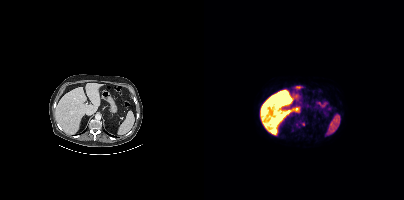
Left: CT. Right: PSMA PET, same axial level, 18F tracer. Acquired on Siemens Biograph mCT Flow 20. Coordinates are pixels of the whole 404×200 image, on the PET (right) panel. (showing 1 of 2 foci) Small PSMA-avid focus (2 to 4 PET voxels across) near (center x, center y): (303, 124).